Two-panel axial: CT | PSMA PET, [18F]PSMA-1007 tracer. Acquired on Siemens Biograph mCT Flow 20. Slice position z = -1239 mm.
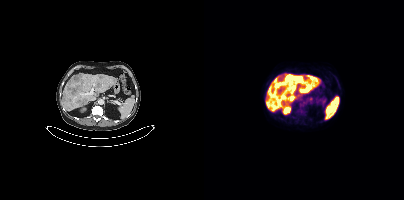
Coordinates are pixels of the whole 404×200 image, on the PET (right) panel. (showing 4 of 5 foci) PSMA-avid tumor lesion bounding boxes (x0, y0)-(x1, y1): (295, 76)-(302, 81) | (300, 84)-(305, 89) | (274, 83)-(279, 88). Small PSMA-avid focus (2 to 4 PET voxels across) near (center x, center y): (310, 98).